Two-panel axial: CT | PSMA PET, [18F]PSMA-1007 tracer. PET matrix 200×200, 4.1 mm in-plane voxel size.
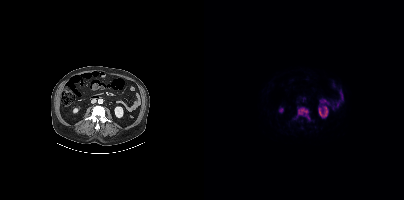
Coordinates are pixels of the whole 404×200 image, on the PET (right) panel. PSMA-avid tumor lesion bounding box (x0, y0)-(x1, y1): (297, 107)-(310, 120).